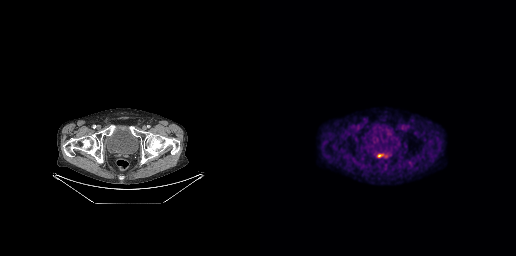
Findings: Coordinates are pixels of the whole 516×256 image, on the PET (right) panel. Small PSMA-avid focus (2 to 4 PET voxels across) near (center x, center y): (381, 154).
- Left: CT. Right: PSMA PET, same axial level, 18F tracer
- acquired on GE Discovery 690